modality: PSMA PET/CT | tracer: 18F | view: axial | PET matrix: 256×256
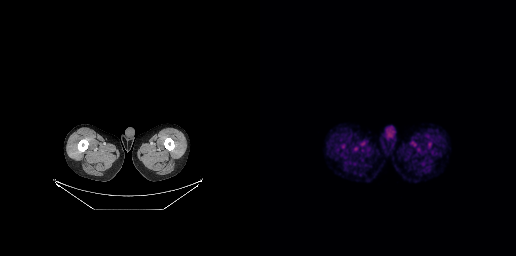
No tumor lesions annotated on this slice.